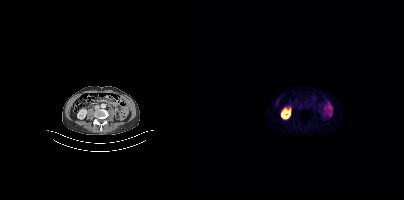
No tumor lesions annotated on this slice. Two-panel axial: CT | PSMA PET, 18F-PSMA tracer.